- Paired axial CT (left) and PSMA PET (right), [68Ga]Ga-PSMA-11 tracer
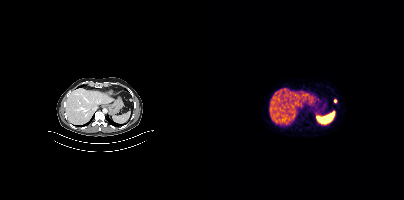
Findings: Coordinates are pixels of the whole 404×200 image, on the PET (right) panel. Small PSMA-avid focus (2 to 4 PET voxels across) near (center x, center y): (335, 100).